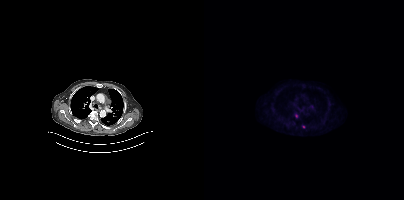
Left: CT. Right: PSMA PET, same axial level, [18F]PSMA-1007 tracer. Slice position z = -544 mm. PET matrix 200×200, 4.1 mm in-plane voxel size. Coordinates are pixels of the whole 404×200 image, on the PET (right) panel. Small PSMA-avid foci (2 to 4 PET voxels across) near (center x, center y): (296, 115) | (303, 126).